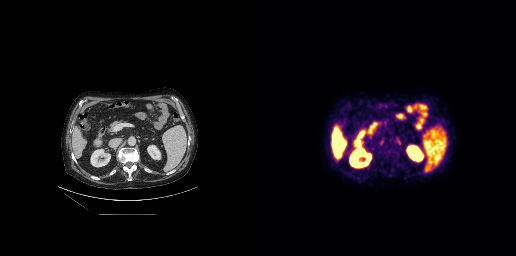
No tumor lesions annotated on this slice.